Technique: Paired axial CT (left) and PSMA PET (right), 18F-PSMA tracer. slice position z = 161 mm. PET matrix 200×200, 4.1 mm in-plane voxel size.
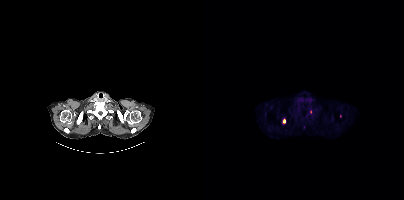
Findings: Coordinates are pixels of the whole 404×200 image, on the PET (right) panel. (showing 3 of 4 foci) Small PSMA-avid foci (2 to 4 PET voxels across) near (center x, center y): (284, 120) | (310, 112) | (340, 115).